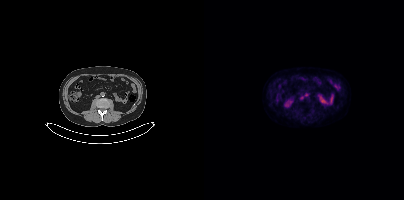
modality: PSMA PET/CT | tracer: 18F | view: axial | PET matrix: 200×200
Negative for PSMA-avid disease on this slice.